Technique: Paired axial CT (left) and PSMA PET (right), 68Ga-PSMA tracer. slice position z = -830 mm. PET matrix 256×256, 2.7 mm in-plane voxel size.
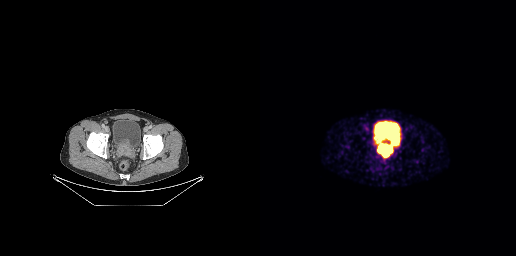
Findings: Coordinates are pixels of the whole 516×256 image, on the PET (right) panel. PSMA-avid tumor lesion bounding boxes (x0, y0)-(x1, y1): (374, 136)-(390, 156) | (390, 138)-(397, 146).